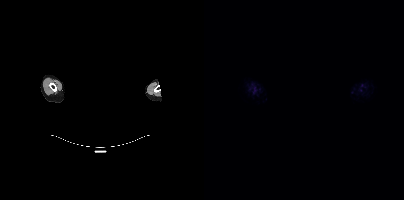
Any black rectangle over the head is a privacy mask, not anatomy. Paired axial CT (left) and PSMA PET (right), [18F]PSMA-1007 tracer. Acquired on Siemens Biograph mCT Flow 20. No tumor lesions annotated on this slice.